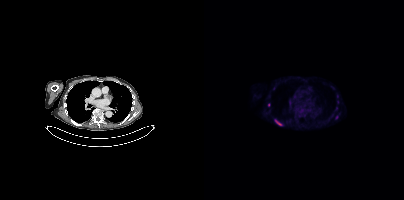
Coordinates are pixels of the whole 404×200 image, on the PET (right) panel. PSMA-avid tumor lesion bounding boxes (x0, y0)-(x1, y1): (275, 119)-(282, 125) / (335, 115)-(338, 119). Small PSMA-avid focus (2 to 4 PET voxels across) near (center x, center y): (268, 105).